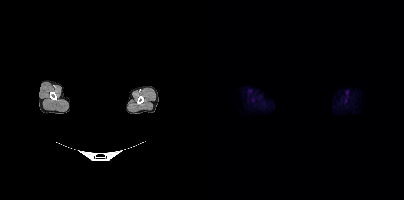
Privacy masking over the head, with the pixels inside a rectangle set to black. Paired axial CT (left) and PSMA PET (right), 18F tracer. Acquired on Siemens Biograph mCT Flow 20. PET matrix 200×200, 4.1 mm in-plane voxel size. No PSMA-avid tumor lesions on this slice.